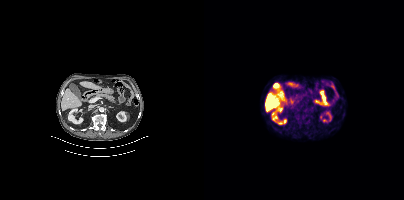
Paired axial CT (left) and PSMA PET (right), [18F]PSMA-1007 tracer. Acquired on Siemens Biograph mCT Flow 20. Slice position z = -1264 mm. PET matrix 200×200, 4.1 mm in-plane voxel size. No PSMA-avid tumor lesions on this slice.